Left: CT. Right: PSMA PET, same axial level, 18F-PSMA tracer. Acquired on Siemens Biograph mCT Flow 20. Slice 185 of 423.
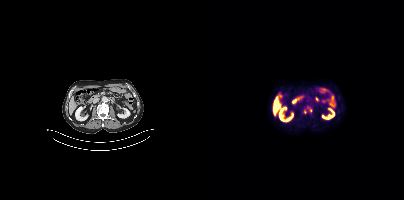
Coordinates are pixels of the whole 404×200 image, on the PET (right) panel. (showing 2 of 3 foci) Small PSMA-avid foci (2 to 4 PET voxels across) near (center x, center y): (304, 112), (310, 110).